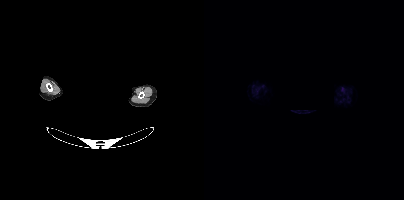
{"modality":"PSMA PET/CT","view":"axial","tracer":"[18F]PSMA-1007","image_size":[404,200],"boxes_on":"pet_panel","coord_format":"x0,y0,x1,y1","deidentification":"head region blacked out before release","psma_avid_lesions":false}